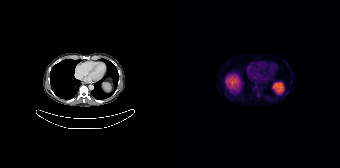
Coordinates are pixels of the whole 340×168 image, on the PET (right) panel. Small PSMA-avid focus (2 to 4 PET voxels across) near (center x, center y): (256, 86). Left: CT. Right: PSMA PET, same axial level, [18F]PSMA-1007 tracer.